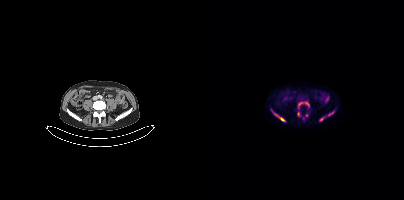
Coordinates are pixels of the whole 404×200 image, on the PET (right) panel. PSMA-avid tumor lesion bounding boxes (x0,y0,x1,y1): [271,110,285,121]; [298,102,309,108]; [328,111,334,115]; [319,117,324,121]; [297,112,299,116]. Small PSMA-avid focus (2 to 4 PET voxels across) near (center x, center y): (306, 115).